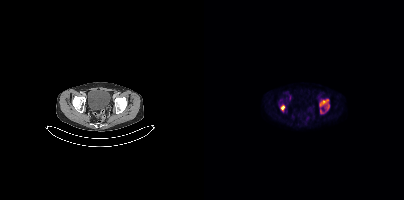
{"image_size":[404,200],"boxes_on":"pet_panel","coord_format":"x0,y0,x1,y1","partial":true,"lesion_bboxes":[[319,99,329,113],[280,104,285,111]],"modality":"PSMA PET/CT","view":"axial","tracer":"18F"}